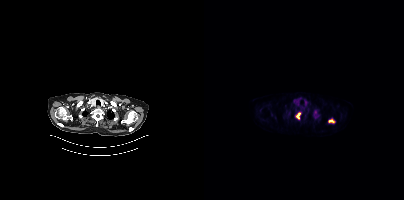
Technique: Left: CT. Right: PSMA PET, same axial level, 18F-PSMA tracer. slice position z = -382 mm. PET matrix 200×200, 4.1 mm in-plane voxel size.
Findings: Coordinates are pixels of the whole 404×200 image, on the PET (right) panel. (showing 2 of 3 foci) PSMA-avid tumor lesion bounding boxes (x1, y1, x2, y2): x1=296 y1=112 x2=300 y2=118 | x1=328 y1=119 x2=334 y2=122.